Paired axial CT (left) and PSMA PET (right), 68Ga-PSMA tracer. Acquired on Siemens Biograph 64-4R TruePoint. Slice 166 of 195.
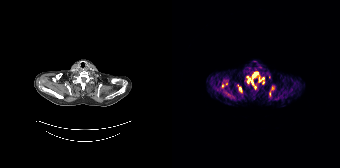
Coordinates are pixels of the whole 340×168 image, on the PET (right) panel. (showing 9 of 13 foci) PSMA-avid tumor lesion bounding boxes (x0,y0,x1,y1): [247,76,250,82]; [259,77,264,81]. Small PSMA-avid foci (2 to 4 PET voxels across) near (center x, center y): (255, 87); (228, 94); (256, 72); (253, 75); (222, 85); (239, 88); (263, 82).